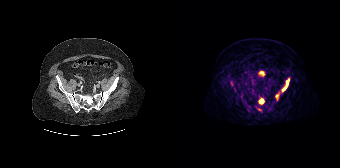
Coordinates are pixels of the whole 340×168 image, on the PET (right) panel. PSMA-avid tumor lesion bounding boxes:
| # | x0 | y0 | x1 | y1 |
|---|---|---|---|---|
| 1 | 282 | 79 | 289 | 91 |
| 2 | 259 | 99 | 264 | 103 |
Small PSMA-avid focus (2 to 4 PET voxels across) near (center x, center y): (277, 96).
Left: CT. Right: PSMA PET, same axial level, 68Ga tracer. PET matrix 168×168, 4.1 mm in-plane voxel size.